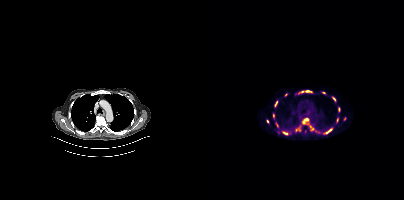
{"modality":"PSMA PET/CT","view":"axial","tracer":"18F","image_size":[404,200],"boxes_on":"pet_panel","coord_format":"x0,y0,x1,y1","partial":true,"lesion_bboxes":[[302,118,313,130],[295,90,313,94],[282,131,287,134],[296,127,300,131],[332,96,335,101],[326,129,331,133],[274,101,277,107],[266,119,269,123],[273,113,274,118]],"small_foci_centers":[[323,92],[277,124],[339,108],[344,118]]}